modality: PSMA PET/CT | tracer: 18F | view: axial | PET matrix: 200×200
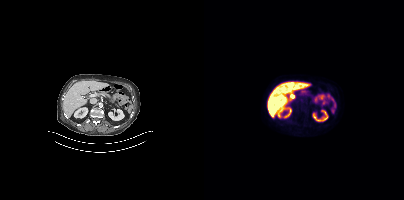
This slice has no annotated PSMA-avid lesion.